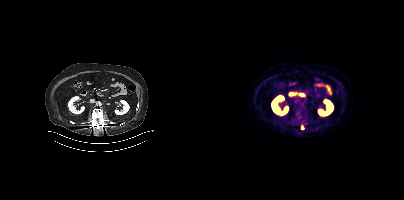
Coordinates are pixels of the whole 404×200 image, on the PET (right) panel. Small PSMA-avid focus (2 to 4 PET voxels across) near (center x, center y): (302, 128). Paired axial CT (left) and PSMA PET (right), 18F tracer.